- Paired axial CT (left) and PSMA PET (right), 18F-PSMA tracer
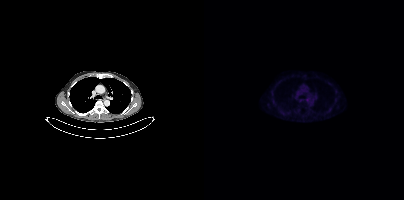
Findings: No PSMA-avid tumor lesions on this slice.